- Two-panel axial: CT | PSMA PET, 18F tracer
- PET matrix 200×200, 4.1 mm in-plane voxel size
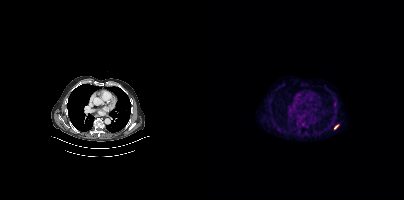
Findings: Coordinates are pixels of the whole 404×200 image, on the PET (right) panel. PSMA-avid tumor lesion bounding box (x1, y1, x2, y2): x1=334 y1=125 x2=338 y2=129.